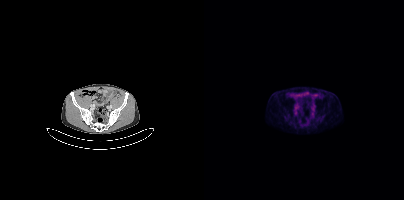
{"modality":"PSMA PET/CT","view":"axial","tracer":"18F","image_size":[404,200],"boxes_on":"pet_panel","coord_format":"x0,y0,x1,y1","lesion_bboxes":[[294,106,298,110]],"small_foci_centers":[[312,109]]}